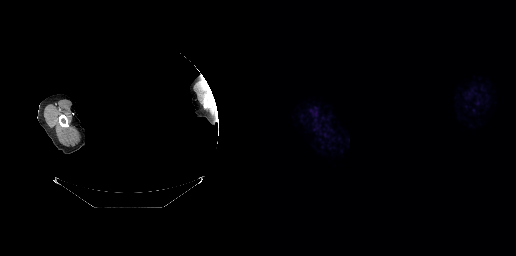
A rectangular block over the head has been blanked out for de-identification.
No tumor lesions annotated on this slice.